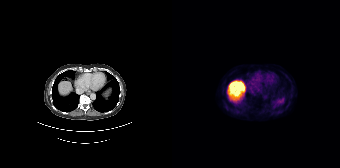
This slice has no annotated PSMA-avid lesion.